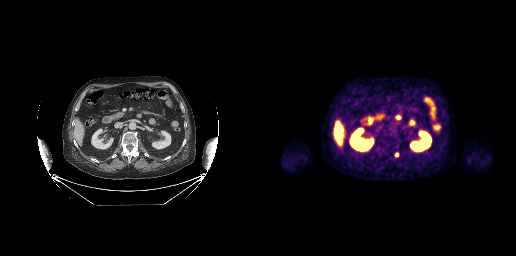
Findings: Coordinates are pixels of the whole 516×256 image, on the PET (right) panel. PSMA-avid tumor lesion bounding box (x1, y1, x2, y2): x1=395 y1=152 x2=398 y2=157.
Technique: Two-panel axial: CT | PSMA PET, [18F]PSMA-1007 tracer.